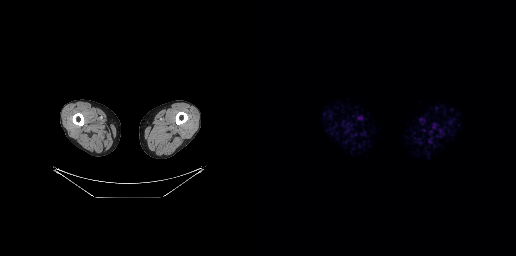
Findings: This slice has no annotated PSMA-avid lesion.
- Paired axial CT (left) and PSMA PET (right), 18F-PSMA tracer
- acquired on GE Discovery 690
- slice 3 of 263